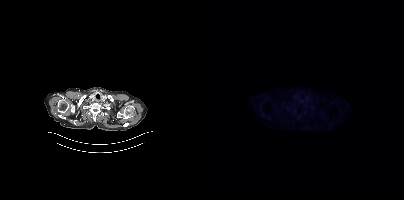
Findings: This slice has no annotated PSMA-avid lesion.
Technique: Paired axial CT (left) and PSMA PET (right), 18F-PSMA tracer. slice position z = -462 mm.